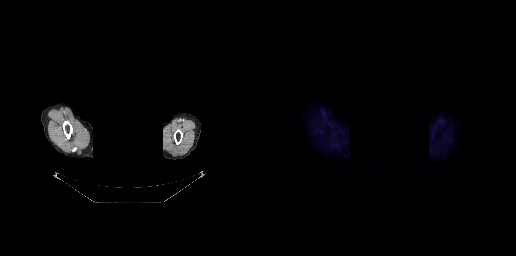
Negative for PSMA-avid disease on this slice. An anonymization step blacked out a rectangle over the head in this scan. Left: CT. Right: PSMA PET, same axial level, [18F]PSMA-1007 tracer. Slice position z = -286 mm.